- Left: CT. Right: PSMA PET, same axial level, 68Ga-PSMA tracer
- slice 217 of 263
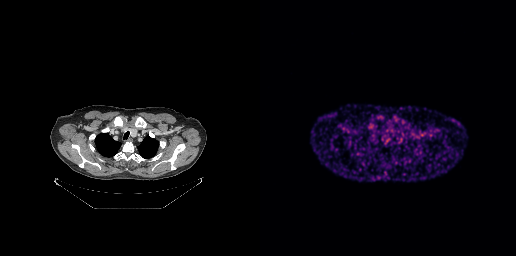
Findings: No PSMA-avid tumor lesions on this slice.